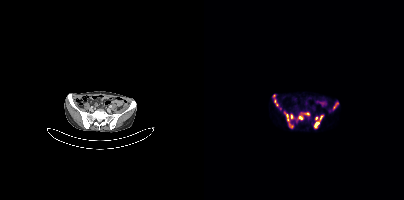
Findings: Coordinates are pixels of the whole 404×200 image, on the PET (right) panel. (showing 11 of 12 foci) PSMA-avid tumor lesion bounding boxes (x0, y0)-(x1, y1): (274, 99)-(278, 106); (314, 122)-(319, 127); (288, 123)-(292, 126); (286, 114)-(288, 120). Small PSMA-avid foci (2 to 4 PET voxels across) near (center x, center y): (300, 117); (274, 95); (307, 114); (291, 116); (321, 117); (334, 107); (316, 118).
- Paired axial CT (left) and PSMA PET (right), 68Ga-PSMA tracer
- acquired on Siemens Biograph mCT Flow 20
- PET matrix 200×200, 4.1 mm in-plane voxel size